Two-panel axial: CT | PSMA PET, 18F tracer. Slice 212 of 263.
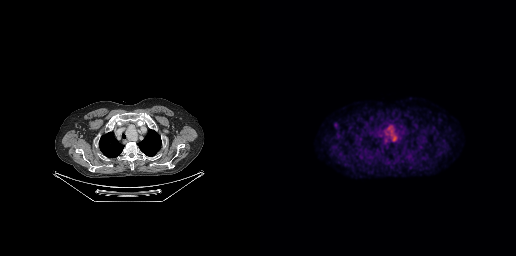
Coordinates are pixels of the whole 516×256 image, on the PET (right) panel. PSMA-avid tumor lesion bounding boxes:
| # | x0 | y0 | x1 | y1 |
|---|---|---|---|---|
| 1 | 384 | 125 | 397 | 141 |